Left: CT. Right: PSMA PET, same axial level, [18F]PSMA-1007 tracer. Acquired on Siemens Biograph mCT Flow 20. Slice 196 of 421.
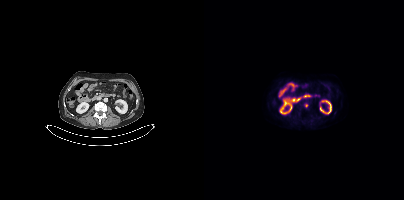
Only PSMA-avid lesion pieces thinner than 2 PET voxels on this slice (not listed).